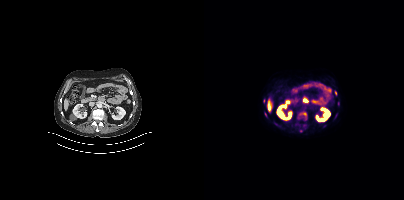
{"image_size":[404,200],"boxes_on":"pet_panel","coord_format":"x0,y0,x1,y1","partial":true,"lesion_bboxes":[],"small_foci_centers":[[335,92],[265,114]],"modality":"PSMA PET/CT","view":"axial","tracer":"18F"}